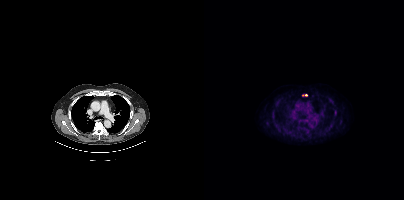
Coordinates are pixels of the whole 404×200 image, on the PET (right) panel. (showing 1 of 2 foci) Small PSMA-avid focus (2 to 4 PET voxels across) near (center x, center y): (306, 95).